De-identified by setting a box covering the face to black before release. Left: CT. Right: PSMA PET, same axial level, 18F tracer.
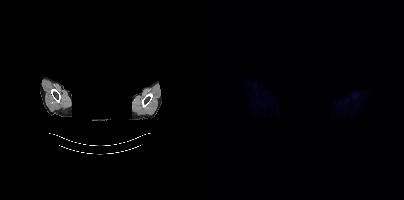
No tumor lesions annotated on this slice.